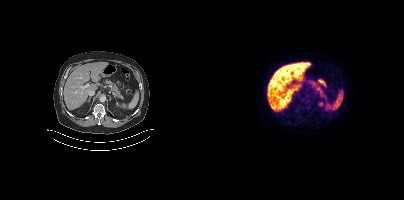
Coordinates are pixels of the whole 404×200 image, on the PET (right) panel. PSMA-avid tumor lesion bounding box (x0, y0)-(x1, y1): (295, 109)-(299, 113). Small PSMA-avid focus (2 to 4 PET voxels across) near (center x, center y): (311, 102).